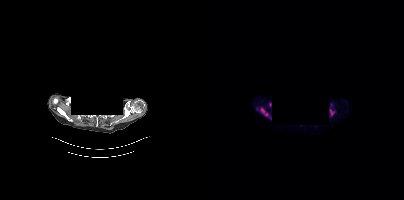
{"image_size":[404,200],"boxes_on":"pet_panel","coord_format":"x0,y0,x1,y1","partial":true,"lesion_bboxes":[[261,108,268,116],[330,109,334,115],[268,102,270,106]],"small_foci_centers":[[270,118]],"redaction":"head region blacked out before release","modality":"PSMA PET/CT","view":"axial","tracer":"18F-PSMA"}